- Left: CT. Right: PSMA PET, same axial level, 18F tracer
- slice 293 of 387
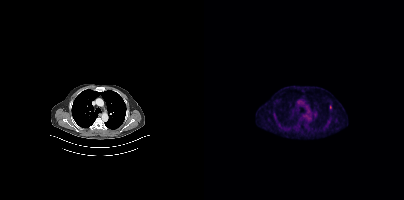
Findings: Coordinates are pixels of the whole 404×200 image, on the PET (right) panel. Small PSMA-avid focus (2 to 4 PET voxels across) near (center x, center y): (330, 106).